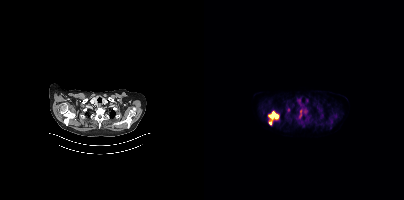
Coordinates are pixels of the whole 404×200 image, on the PET (right) panel. PSMA-avid tumor lesion bounding boxes (x0, y0)-(x1, y1): (268, 111)-(278, 119) | (287, 108)-(290, 112) | (300, 110)-(301, 116). Small PSMA-avid foci (2 to 4 PET voxels across) near (center x, center y): (305, 110) | (270, 122).